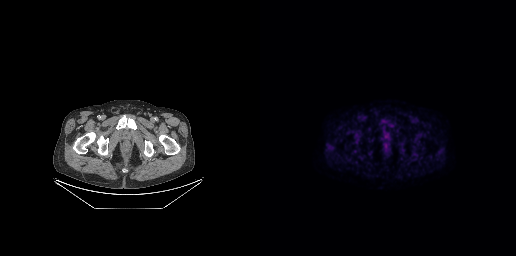
Coordinates are pixels of the whole 516×256 image, on the PET (right) panel. Small PSMA-avid focus (2 to 4 PET voxels across) near (center x, center y): (388, 138). Two-panel axial: CT | PSMA PET, 18F-PSMA tracer. Slice 54 of 263.